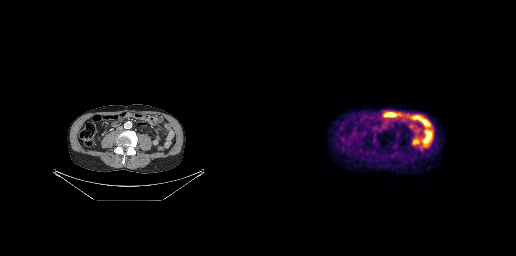
No tumor lesions annotated on this slice.